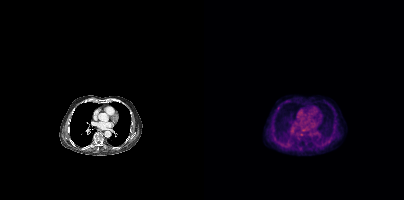
Left: CT. Right: PSMA PET, same axial level, [18F]PSMA-1007 tracer. Negative for PSMA-avid disease on this slice.